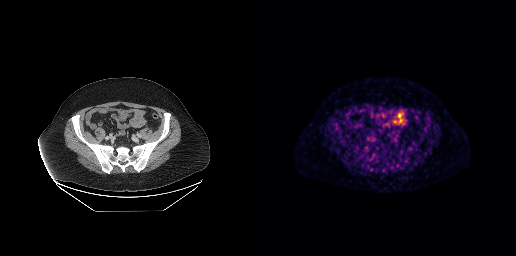
Negative for PSMA-avid disease on this slice.